Left: CT. Right: PSMA PET, same axial level, 18F tracer. Slice position z = -1587 mm. PET matrix 200×200, 4.1 mm in-plane voxel size.
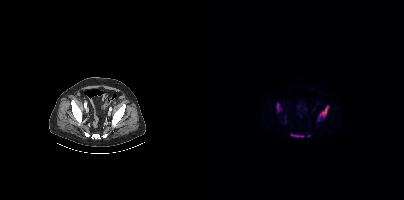
Coordinates are pixels of the whole 404×200 image, on the PET (right) panel. (showing 4 of 6 foci) PSMA-avid tumor lesion bounding boxes (x0, y0)-(x1, y1): (317, 105)-(329, 120) / (290, 134)-(304, 137) / (276, 103)-(281, 111). Small PSMA-avid focus (2 to 4 PET voxels across) near (center x, center y): (308, 135).